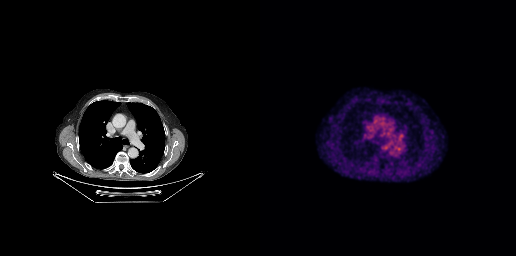
No tumor lesions annotated on this slice.